Two-panel axial: CT | PSMA PET, 18F tracer. Acquired on Siemens Biograph mCT Flow 20.
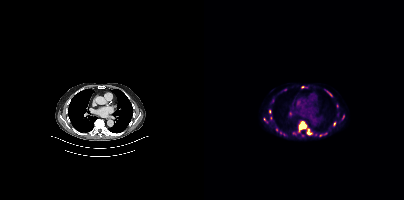
Coordinates are pixels of the whole 404×200 image, on the PET (right) panel. (showing 8 of 14 foci) PSMA-avid tumor lesion bounding boxes (x1, y1, x2, y2): x1=299 y1=122 x2=306 y2=129; x1=327 y1=91 x2=332 y2=96. Small PSMA-avid foci (2 to 4 PET voxels across) near (center x, center y): (308, 133); (269, 111); (334, 123); (303, 86); (264, 119); (320, 135).